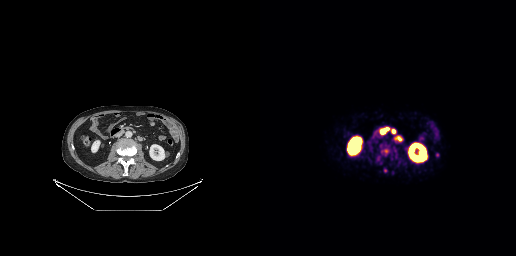
Findings: Coordinates are pixels of the whole 516×256 image, on the PET (right) panel. PSMA-avid tumor lesion bounding boxes (x0,y0,x1,y1): [394,136,402,141]; [381,129,385,133]; [392,129,395,133]. Small PSMA-avid foci (2 to 4 PET voxels across) near (center x, center y): (385, 170); (386, 128).
- Left: CT. Right: PSMA PET, same axial level, 68Ga-PSMA tracer
- slice 122 of 263